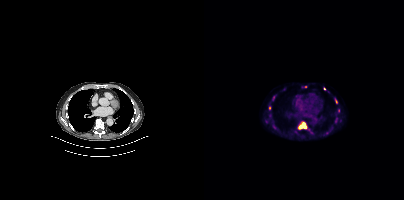
Coordinates are pixels of the whole 404×200 image, on the PET (right) panel. (showing 4 of 6 foci) PSMA-avid tumor lesion bounding box (x0, y0)-(x1, y1): (298, 122)-(306, 129). Small PSMA-avid foci (2 to 4 PET voxels across) near (center x, center y): (324, 88) | (269, 108) | (305, 86).